modality: PSMA PET/CT | tracer: [18F]PSMA-1007 | view: axial
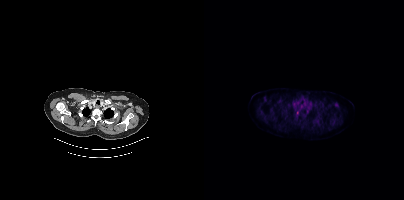
Coordinates are pixels of the whole 404×200 image, on the PET (right) panel. Small PSMA-avid focus (2 to 4 PET voxels across) near (center x, center y): (297, 112).